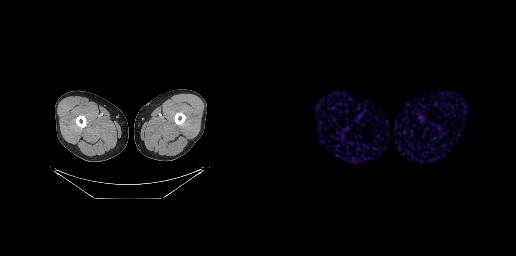
{"modality":"PSMA PET/CT","view":"axial","tracer":"[68Ga]Ga-PSMA-11","image_size":[516,256],"boxes_on":"pet_panel","coord_format":"x0,y0,x1,y1","psma_avid_lesions":false}